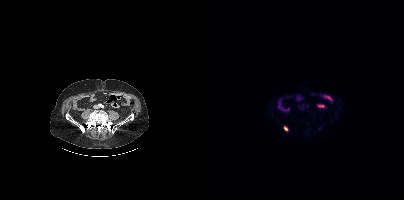
Coordinates are pixels of the whole 404×200 image, on the PET (right) panel. Small PSMA-avid focus (2 to 4 PET voxels across) near (center x, center y): (285, 128). Left: CT. Right: PSMA PET, same axial level, 18F-PSMA tracer. Slice 136 of 389. PET matrix 200×200, 4.1 mm in-plane voxel size.